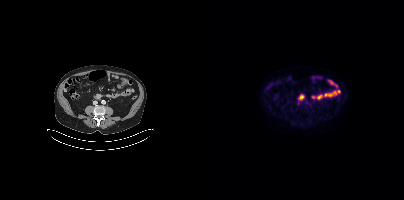
This slice has no annotated PSMA-avid lesion.